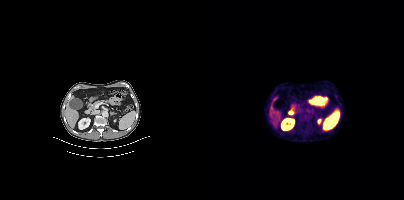
Findings: Coordinates are pixels of the whole 404×200 image, on the PET (right) panel. PSMA-avid tumor lesion bounding box (x0,y0,x1,y1): [300,115,309,120]. Small PSMA-avid focus (2 to 4 PET voxels across) near (center x, center y): (310, 126).
- Left: CT. Right: PSMA PET, same axial level, 18F tracer
- slice 218 of 448
- PET matrix 200×200, 4.1 mm in-plane voxel size